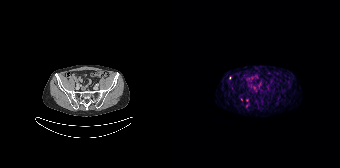
Coordinates are pixels of the whole 340×168 image, on the PET (right) panel. (showing 2 of 3 foci) Small PSMA-avid foci (2 to 4 PET voxels across) near (center x, center y): (229, 77) / (241, 99).
modality: PSMA PET/CT | tracer: 68Ga | view: axial